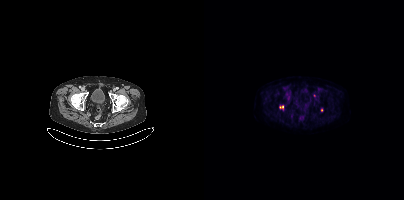
Coordinates are pixels of the whole 404×200 image, on the PET (right) panel. Small PSMA-avid foci (2 to 4 PET voxels across) near (center x, center y): (281, 107) | (314, 95) | (321, 110) | (288, 97). Two-panel axial: CT | PSMA PET, [18F]PSMA-1007 tracer. Acquired on Siemens Biograph mCT Flow 20. Slice 74 of 387.